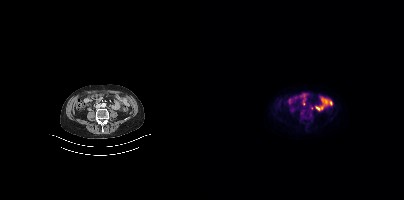
Findings: Coordinates are pixels of the whole 404×200 image, on the PET (right) panel. Small PSMA-avid foci (2 to 4 PET voxels across) near (center x, center y): (312, 108); (304, 105).
- Left: CT. Right: PSMA PET, same axial level, 18F tracer
- slice 149 of 401
- PET matrix 200×200, 4.1 mm in-plane voxel size